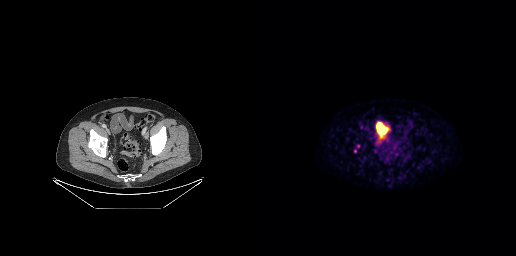
Negative for PSMA-avid disease on this slice.